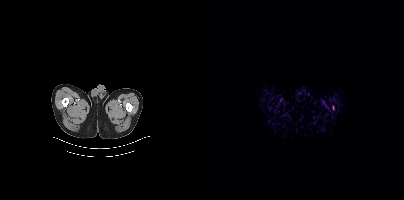
{"modality":"PSMA PET/CT","view":"axial","tracer":"18F","image_size":[404,200],"boxes_on":"pet_panel","coord_format":"x0,y0,x1,y1","psma_avid_lesions":false}